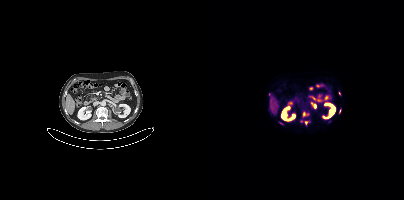
modality: PSMA PET/CT | tracer: 18F | view: axial | PET matrix: 200×200
Coordinates are pixels of the whole 404×200 image, on the PET (right) panel. (showing 7 of 10 foci) PSMA-avid tumor lesion bounding box (x0,y0,x1,y1): [311,103,315,107]. Small PSMA-avid foci (2 to 4 PET voxels across) near (center x, center y): (305, 122) (339, 111) (307, 114) (308, 121) (329, 121) (281, 123).